Technique: Paired axial CT (left) and PSMA PET (right), 18F tracer. acquired on Siemens Biograph 64-4R TruePoint.
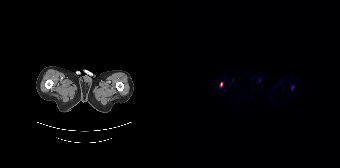
Findings: Coordinates are pixels of the whole 340×168 image, on the PET (right) panel. PSMA-avid tumor lesion bounding box (x1, y1, x2, y2): x1=220 y1=82 x2=222 y2=86.